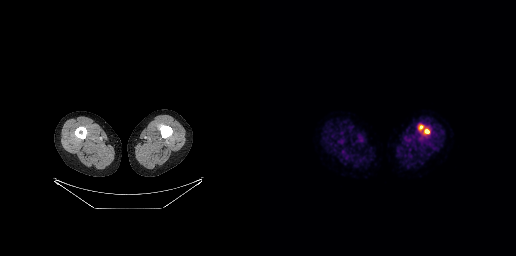
{"modality":"PSMA PET/CT","view":"axial","tracer":"18F","image_size":[516,256],"boxes_on":"pet_panel","coord_format":"x0,y0,x1,y1","lesion_bboxes":[[424,129,429,133],[419,125,423,129]]}